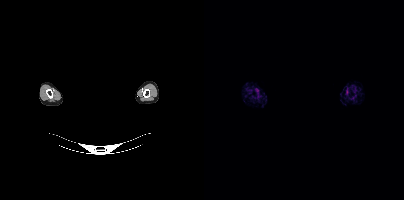
Technique: Paired axial CT (left) and PSMA PET (right), 18F-PSMA tracer.
Note: De-identified by setting a box covering the face to black before release.
Findings: This slice has no annotated PSMA-avid lesion.